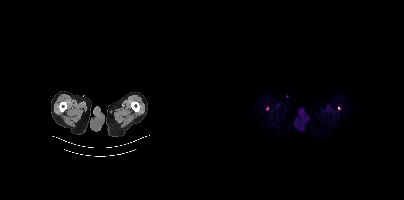
{"modality":"PSMA PET/CT","view":"axial","tracer":"18F","image_size":[404,200],"boxes_on":"pet_panel","coord_format":"x0,y0,x1,y1","lesion_bboxes":[],"small_foci_centers":[[339,108],[267,108]]}